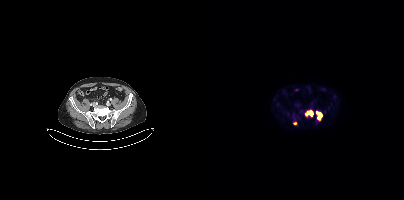
{"modality":"PSMA PET/CT","view":"axial","tracer":"18F","image_size":[404,200],"boxes_on":"pet_panel","coord_format":"x0,y0,x1,y1","lesion_bboxes":[[316,111,321,120],[306,111,312,116]],"small_foci_centers":[[294,123]]}